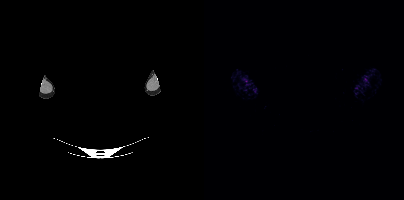
- a rectangular block over the head has been blanked out for de-identification
- Two-panel axial: CT | PSMA PET, 68Ga tracer
Findings: Negative for PSMA-avid disease on this slice.